Paired axial CT (left) and PSMA PET (right), 18F tracer. Acquired on Siemens Biograph mCT Flow 20. Slice 206 of 421. PET matrix 200×200, 4.1 mm in-plane voxel size.
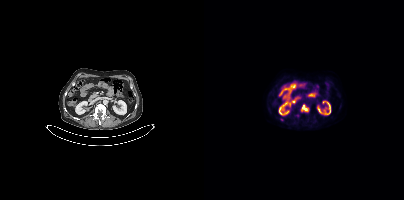
Coordinates are pixels of the whole 404×200 image, on the PET (right) panel. PSMA-avid tumor lesion bounding boxes:
| # | x0 | y0 | x1 | y1 |
|---|---|---|---|---|
| 1 | 301 | 105 | 308 | 111 |
Small PSMA-avid focus (2 to 4 PET voxels across) near (center x, center y): (281, 119).